Technique: Paired axial CT (left) and PSMA PET (right), 18F-PSMA tracer. acquired on Siemens Biograph mCT Flow 20. PET matrix 200×200, 4.1 mm in-plane voxel size.
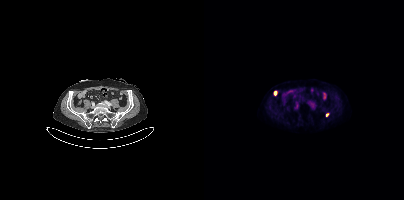
Findings: Coordinates are pixels of the whole 404×200 image, on the PET (right) panel. PSMA-avid tumor lesion bounding box (x1, y1, x2, y2): x1=274 y1=91 x2=276 y2=95. Small PSMA-avid focus (2 to 4 PET voxels across) near (center x, center y): (327, 115).